Left: CT. Right: PSMA PET, same axial level, [68Ga]Ga-PSMA-11 tracer. Acquired on Siemens Biograph 64-4R TruePoint. PET matrix 168×168, 4.1 mm in-plane voxel size.
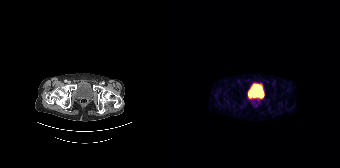
This slice has no annotated PSMA-avid lesion.